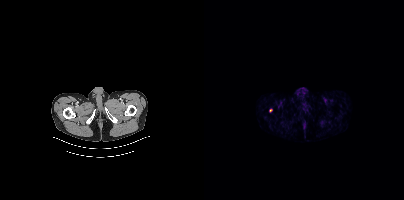
Coordinates are pixels of the whole 404×200 image, on the PET (right) panel. Small PSMA-avid focus (2 to 4 PET voxels across) near (center x, center y): (270, 110).